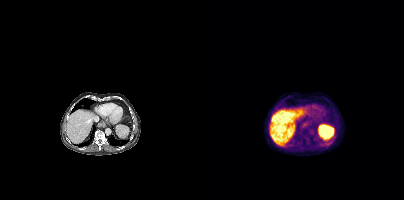
Coordinates are pixels of the whole 404×200 image, on the PET (right) panel. Small PSMA-avid focus (2 to 4 PET voxels across) near (center x, center y): (306, 138).